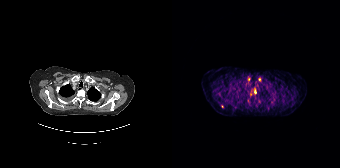
Coordinates are pixels of the whole 340×168 image, on the PET (right) panel. (showing 3 of 5 foci) PSMA-avid tumor lesion bounding box (x1, y1, x2, y2): x1=254 y1=89 x2=256 y2=93. Small PSMA-avid foci (2 to 4 PET voxels across) near (center x, center y): (248, 79); (259, 79).